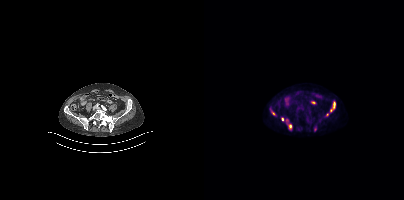
modality: PSMA PET/CT | tracer: [18F]PSMA-1007 | view: axial | PET matrix: 200×200
Coordinates are pixels of the whole 404×200 image, on the PET (right) panel. (showing 5 of 7 foci) PSMA-avid tumor lesion bounding boxes (x1, y1, x2, y2): x1=330 y1=101 x2=335 y2=111; x1=288 y1=124 x2=291 y2=130. Small PSMA-avid foci (2 to 4 PET voxels across) near (center x, center y): (282, 119); (273, 113); (327, 114).